Paired axial CT (left) and PSMA PET (right), 18F tracer. Slice 279 of 413. PET matrix 200×200, 4.1 mm in-plane voxel size.
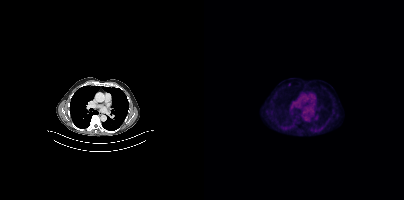
Coordinates are pixels of the whole 404×200 image, on the PET (right) panel. Small PSMA-avid focus (2 to 4 PET voxels across) near (center x, center y): (289, 84).